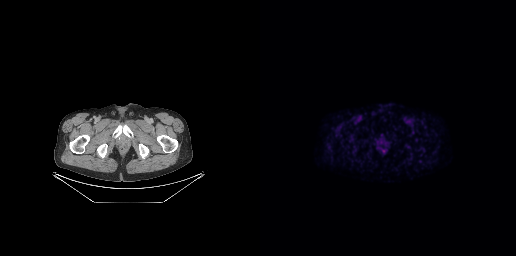
{"modality":"PSMA PET/CT","view":"axial","tracer":"[18F]PSMA-1007","image_size":[516,256],"boxes_on":"pet_panel","coord_format":"x0,y0,x1,y1","psma_avid_lesions":false}